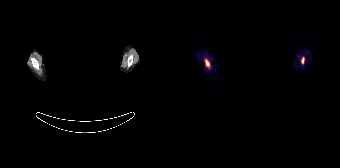
Privacy masking over the head, with the pixels inside a rectangle set to black. Two-panel axial: CT | PSMA PET, 68Ga-PSMA tracer. Slice position z = -614 mm. Coordinates are pixels of the whole 340×168 image, on the PET (right) panel. PSMA-avid tumor lesion bounding boxes (x0,y0,x1,y1): [205,59,210,67], [301,57,304,63].